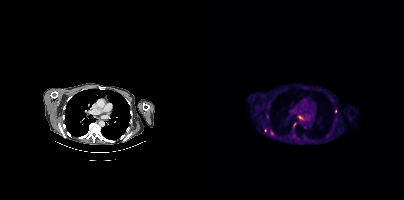
modality: PSMA PET/CT | tracer: 18F-PSMA | view: axial
Coordinates are pixels of the whole 404×200 image, on the PET (right) panel. PSMA-avid tumor lesion bounding box (x0, y0)-(x1, y1): (266, 114)-(268, 118). Small PSMA-avid foci (2 to 4 PET voxels across) near (center x, center y): (335, 111) | (294, 124) | (265, 130) | (271, 133) | (267, 134).